modality: PSMA PET/CT | tracer: 18F | view: axial | PET matrix: 200×200
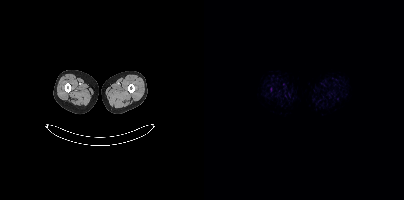
No tumor lesions annotated on this slice.